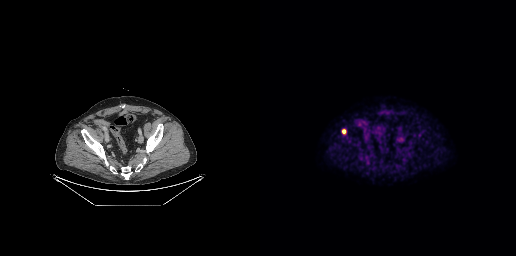
Paired axial CT (left) and PSMA PET (right), [18F]PSMA-1007 tracer. Acquired on GE Discovery 690. Slice 80 of 263.
Coordinates are pixels of the whole 516×256 image, on the PET (right) panel. PSMA-avid tumor lesion bounding boxes:
| # | x0 | y0 | x1 | y1 |
|---|---|---|---|---|
| 1 | 342 | 129 | 346 | 134 |
| 2 | 367 | 160 | 369 | 164 |